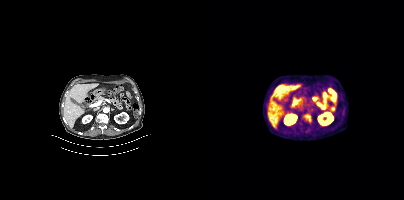
{"modality":"PSMA PET/CT","view":"axial","tracer":"18F","image_size":[404,200],"boxes_on":"pet_panel","coord_format":"x0,y0,x1,y1","lesion_bboxes":[[305,115,310,120]]}